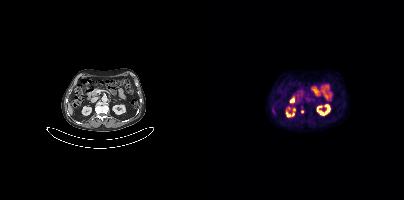
{"modality":"PSMA PET/CT","view":"axial","tracer":"18F","image_size":[404,200],"boxes_on":"pet_panel","coord_format":"x0,y0,x1,y1","lesion_bboxes":[],"small_foci_centers":[[302,111]]}